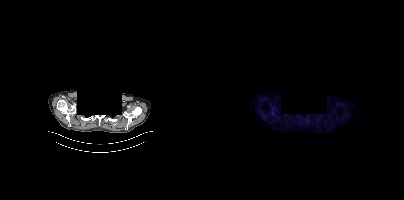
Any black rectangle over the head is a privacy mask, not anatomy. Two-panel axial: CT | PSMA PET, 18F-PSMA tracer. Acquired on Siemens Biograph mCT Flow 20. Slice 333 of 389. PET matrix 200×200, 4.1 mm in-plane voxel size. Only PSMA-avid lesion pieces thinner than 2 PET voxels on this slice (not listed).